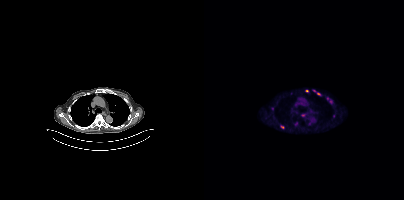
Technique: Paired axial CT (left) and PSMA PET (right), 18F tracer. slice 280 of 385. PET matrix 200×200, 4.1 mm in-plane voxel size.
Findings: Coordinates are pixels of the whole 404×200 image, on the PET (right) panel. (showing 6 of 10 foci) PSMA-avid tumor lesion bounding boxes (x1, y1, x2, y2): x1=313 y1=90 x2=320 y2=95 / x1=280 y1=125 x2=284 y2=128. Small PSMA-avid foci (2 to 4 PET voxels across) near (center x, center y): (306, 91) / (291, 93) / (331, 102) / (327, 98).